- Left: CT. Right: PSMA PET, same axial level, 68Ga-PSMA tracer
- PET matrix 168×168, 4.1 mm in-plane voxel size
- an anonymization step blacked out a rectangle over the head in this scan
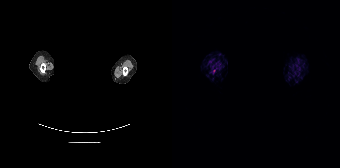
Findings: Negative for PSMA-avid disease on this slice.